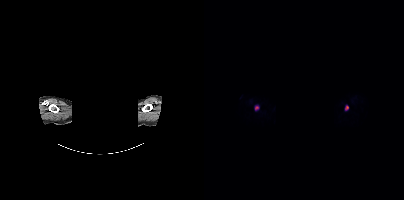
{"image_size":[404,200],"boxes_on":"pet_panel","coord_format":"x0,y0,x1,y1","lesion_bboxes":[[255,105,259,110],[345,105,348,110]],"de-identification":"face masked with black rectangle","modality":"PSMA PET/CT","view":"axial","tracer":"18F"}